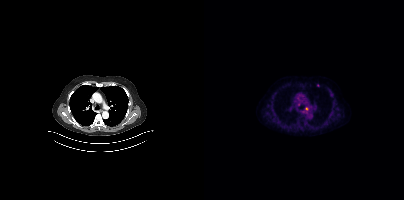
{"modality":"PSMA PET/CT","view":"axial","tracer":"18F-PSMA","image_size":[404,200],"boxes_on":"pet_panel","coord_format":"x0,y0,x1,y1","lesion_bboxes":[],"small_foci_centers":[[306,108],[298,104],[317,85]]}